Two-panel axial: CT | PSMA PET, [18F]PSMA-1007 tracer. Acquired on Siemens Biograph mCT Flow 20. PET matrix 200×200, 4.1 mm in-plane voxel size.
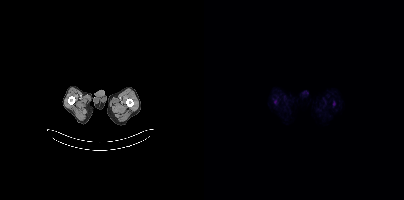
No tumor lesions annotated on this slice.